- Paired axial CT (left) and PSMA PET (right), 18F tracer
- acquired on Siemens Biograph mCT Flow 20
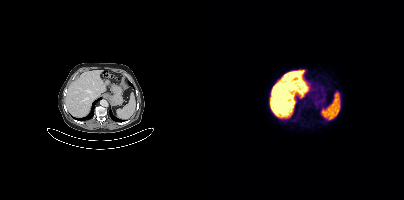
Findings: Only PSMA-avid lesion pieces thinner than 2 PET voxels on this slice (not listed).